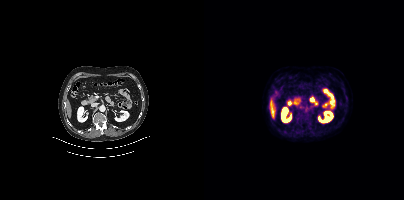
Negative for PSMA-avid disease on this slice.